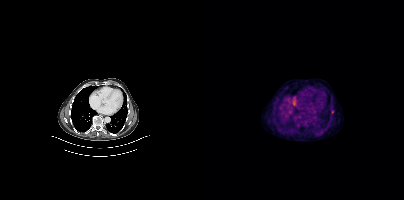
Two-panel axial: CT | PSMA PET, 18F-PSMA tracer. Acquired on Siemens Biograph mCT Flow 20. Coordinates are pixels of the whole 404×200 image, on the PET (right) panel. Small PSMA-avid focus (2 to 4 PET voxels across) near (center x, center y): (332, 111).